Left: CT. Right: PSMA PET, same axial level, 68Ga tracer. Acquired on GE Discovery 690.
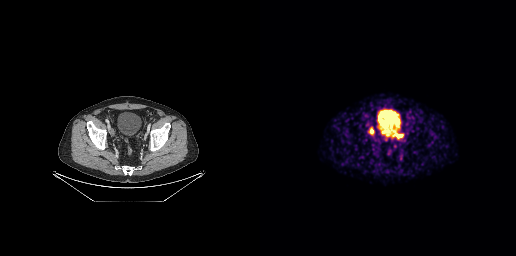
Coordinates are pixels of the whole 516×256 image, on the PET (right) panel. (showing 2 of 3 foci) PSMA-avid tumor lesion bounding boxes (x0,y0,x1,y1): [369,128,373,134] [396,134,402,137].